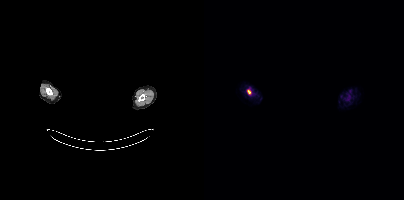
{"image_size":[404,200],"boxes_on":"pet_panel","coord_format":"x0,y0,x1,y1","lesion_bboxes":[[247,90,250,94]],"deidentification":"head region blacked out before release","modality":"PSMA PET/CT","view":"axial","tracer":"18F-PSMA"}